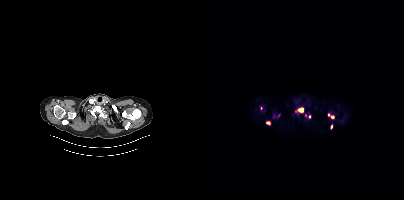
Findings: Coordinates are pixels of the whole 404×200 image, on the PET (right) panel. (showing 6 of 7 foci) PSMA-avid tumor lesion bounding boxes (x1, y1, x2, y2): x1=295 y1=107 x2=303 y2=112 / x1=328 y1=113 x2=334 y2=118 / x1=266 y1=121 x2=270 y2=124. Small PSMA-avid foci (2 to 4 PET voxels across) near (center x, center y): (331, 126) / (309, 116) / (305, 115).
- Left: CT. Right: PSMA PET, same axial level, [18F]PSMA-1007 tracer